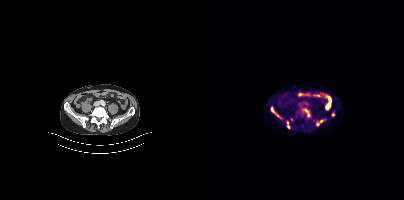
Coordinates are pixels of the whole 404×200 image, on the PET (right) panel. PSMA-avid tumor lesion bounding boxes (x0, y0)-(x1, y1): (271, 107)-(278, 116) | (286, 121)-(289, 128) | (305, 109)-(309, 116). Small PSMA-avid foci (2 to 4 PET voxels across) near (center x, center y): (333, 114) | (321, 121) | (318, 124).